Two-panel axial: CT | PSMA PET, [18F]PSMA-1007 tracer. PET matrix 200×200, 4.1 mm in-plane voxel size.
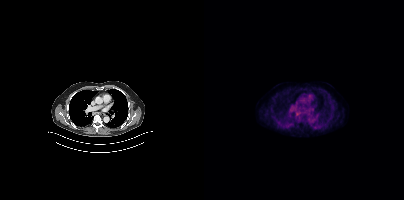
Negative for PSMA-avid disease on this slice.